modality: PSMA PET/CT | tracer: [68Ga]Ga-PSMA-11 | view: axial | PET matrix: 168×168
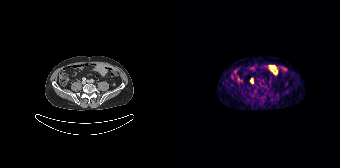
Coordinates are pixels of the whole 340×168 image, on the PET (right) panel. Small PSMA-avid focus (2 to 4 PET voxels across) near (center x, center y): (251, 80).